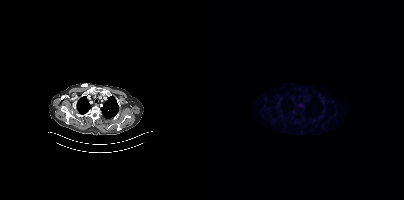
{"image_size":[404,200],"boxes_on":"pet_panel","coord_format":"x0,y0,x1,y1","psma_avid_lesions":false,"modality":"PSMA PET/CT","view":"axial","tracer":"[18F]PSMA-1007"}